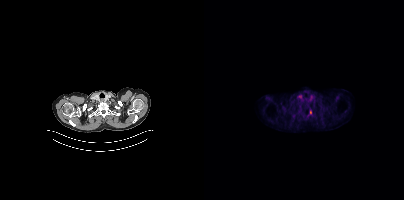
{"modality":"PSMA PET/CT","view":"axial","tracer":"[18F]PSMA-1007","image_size":[404,200],"boxes_on":"pet_panel","coord_format":"x0,y0,x1,y1","lesion_bboxes":[],"small_foci_centers":[[310,112]]}